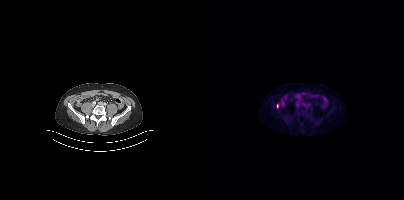
{"modality":"PSMA PET/CT","view":"axial","tracer":"18F-PSMA","image_size":[404,200],"boxes_on":"pet_panel","coord_format":"x0,y0,x1,y1","lesion_bboxes":[],"small_foci_centers":[[277,105]]}